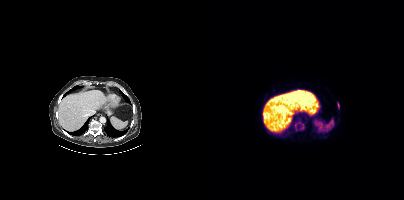
Left: CT. Right: PSMA PET, same axial level, [18F]PSMA-1007 tracer.
Coordinates are pixels of the whole 404×200 image, on the PET (right) panel. PSMA-avid tumor lesion bounding boxes (partial; 1 more focus not listed):
| # | x0 | y0 | x1 | y1 |
|---|---|---|---|---|
| 1 | 294 | 121 | 304 | 130 |
Small PSMA-avid focus (2 to 4 PET voxels across) near (center x, center y): (338, 106).